Left: CT. Right: PSMA PET, same axial level, [18F]PSMA-1007 tracer. Acquired on Siemens Biograph mCT Flow 20. Slice 289 of 435. PET matrix 200×200, 4.1 mm in-plane voxel size.
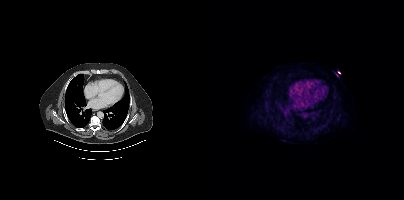
No tumor lesions annotated on this slice.